Technique: Two-panel axial: CT | PSMA PET, 18F-PSMA tracer. slice 231 of 411.
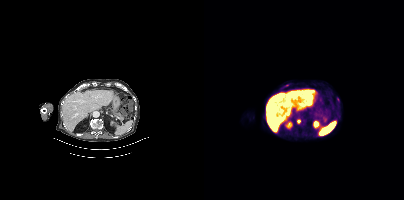
Findings: Coordinates are pixels of the whole 404×200 image, on the PET (right) panel. (showing 1 of 3 foci) PSMA-avid tumor lesion bounding box (x0,y0,x1,y1): [297,119,300,123].